Two-panel axial: CT | PSMA PET, 18F tracer. PET matrix 200×200, 4.1 mm in-plane voxel size.
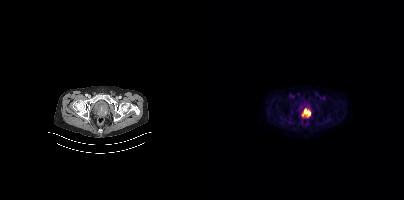
Coordinates are pixels of the whole 404×200 image, on the PET (right) panel. PSMA-avid tumor lesion bounding boxes:
| # | x0 | y0 | x1 | y1 |
|---|---|---|---|---|
| 1 | 302 | 109 | 309 | 117 |